Technique: Paired axial CT (left) and PSMA PET (right), [68Ga]Ga-PSMA-11 tracer. acquired on Siemens Biograph mCT Flow 20. slice position z = 600 mm. PET matrix 200×200, 4.1 mm in-plane voxel size.
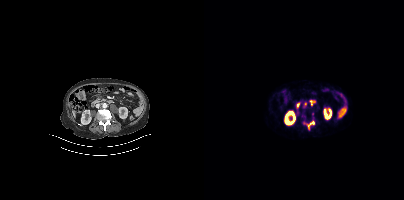
Findings: Coordinates are pixels of the whole 404×200 image, on the PET (right) panel. PSMA-avid tumor lesion bounding box (x0,y0,x1,y1): [303,121,314,129]. Small PSMA-avid focus (2 to 4 PET voxels across) near (center x, center y): (305, 103).